Two-panel axial: CT | PSMA PET, 18F-PSMA tracer. Slice position z = -764 mm. Face de-identified by blanking a block of the head.
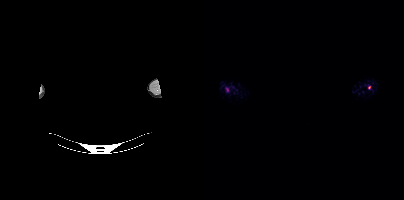
Coordinates are pixels of the whole 404×200 image, on the PET (right) panel. Small PSMA-avid foci (2 to 4 PET voxels across) near (center x, center y): (369, 87) | (227, 89).